modality: PSMA PET/CT | tracer: 68Ga-PSMA | view: axial | PET matrix: 168×168
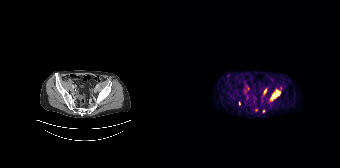
Coordinates are pixels of the whole 340×168 image, on the PET (right) panel. PSMA-avid tumor lesion bounding boxes (x0,y0,x1,y1): [272,90,279,98] [264,88,266,92]. Small PSMA-avid foci (2 to 4 PET voxels across) near (center x, center y): (263, 111) (239, 103).